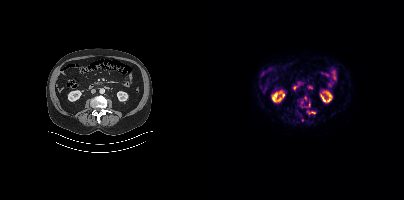
{"modality":"PSMA PET/CT","view":"axial","tracer":"[18F]PSMA-1007","image_size":[404,200],"boxes_on":"pet_panel","coord_format":"x0,y0,x1,y1","partial":true,"lesion_bboxes":[[307,110,315,114]],"small_foci_centers":[[309,104],[305,98],[301,102]]}